modality: PSMA PET/CT | tracer: 18F | view: axial | PET matrix: 200×200
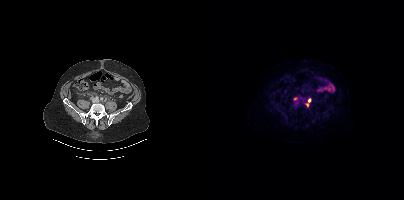
Coordinates are pixels of the whole 404×200 image, on the PET (right) panel. PSMA-avid tumor lesion bounding box (x0, y0)-(x1, y1): (306, 98)-(310, 105). Small PSMA-avid focus (2 to 4 PET voxels across) near (center x, center y): (295, 99).